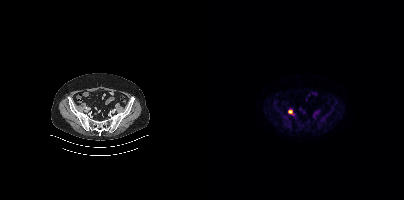
Left: CT. Right: PSMA PET, same axial level, 18F tracer. Slice position z = -833 mm. Coordinates are pixels of the whole 404×200 image, on the PET (right) panel. PSMA-avid tumor lesion bounding box (x0, y0)-(x1, y1): (288, 110)-(292, 113).